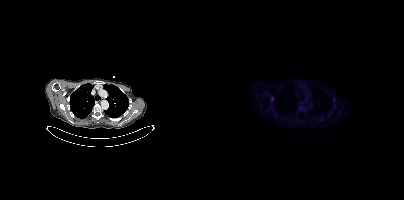
Left: CT. Right: PSMA PET, same axial level, [18F]PSMA-1007 tracer. PET matrix 200×200, 4.1 mm in-plane voxel size. Coordinates are pixels of the whole 404×200 image, on the PET (right) panel. Small PSMA-avid foci (2 to 4 PET voxels across) near (center x, center y): (272, 98) (321, 119).